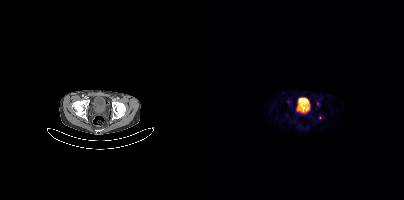
Only PSMA-avid lesion pieces thinner than 2 PET voxels on this slice (not listed). Left: CT. Right: PSMA PET, same axial level, 68Ga tracer. Acquired on Siemens Biograph mCT Flow 20. Slice position z = -1099 mm. PET matrix 200×200, 4.1 mm in-plane voxel size.